Technique: Paired axial CT (left) and PSMA PET (right), 18F tracer. acquired on Siemens Biograph mCT Flow 20.
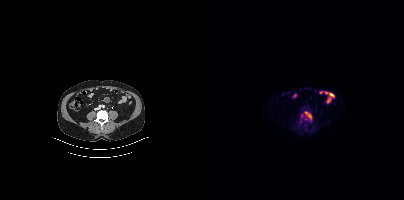
Findings: Coordinates are pixels of the whole 404×200 image, on the PET (right) panel. Small PSMA-avid foci (2 to 4 PET voxels across) near (center x, center y): (310, 116) | (305, 112).